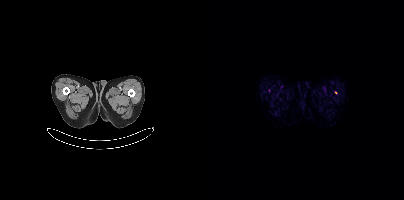
Paired axial CT (left) and PSMA PET (right), 18F tracer. PET matrix 200×200, 4.1 mm in-plane voxel size. Coordinates are pixels of the whole 404×200 image, on the PET (right) panel. (showing 1 of 2 foci) Small PSMA-avid focus (2 to 4 PET voxels across) near (center x, center y): (335, 92).